modality: PSMA PET/CT | tracer: 18F-PSMA | view: axial | PET matrix: 200×200
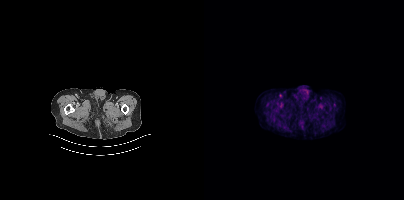
No tumor lesions annotated on this slice.